Two-panel axial: CT | PSMA PET, [18F]PSMA-1007 tracer. Acquired on Siemens Biograph mCT Flow 20. PET matrix 200×200, 4.1 mm in-plane voxel size.
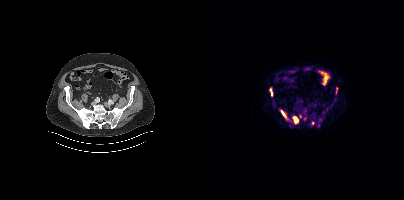
Coordinates are pixels of the whole 404×200 image, on the PET (right) panel. PSMA-avid tumor lesion bounding boxes:
| # | x0 | y0 | x1 | y1 |
|---|---|---|---|---|
| 1 | 316 | 118 | 322 | 125 |
| 2 | 293 | 116 | 298 | 123 |
| 3 | 281 | 110 | 289 | 120 |
| 4 | 270 | 89 | 272 | 95 |
| 5 | 336 | 88 | 337 | 92 |
Small PSMA-avid foci (2 to 4 PET voxels across) near (center x, center y): (305, 118); (312, 122).